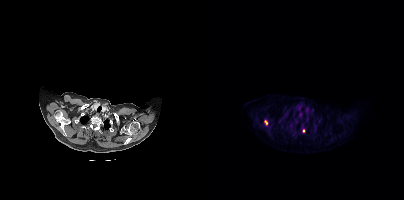
{"modality":"PSMA PET/CT","view":"axial","tracer":"18F","image_size":[404,200],"boxes_on":"pet_panel","coord_format":"x0,y0,x1,y1","lesion_bboxes":[[264,120,267,124]],"small_foci_centers":[[303,131]]}